- Two-panel axial: CT | PSMA PET, 18F tracer
- PET matrix 200×200, 4.1 mm in-plane voxel size
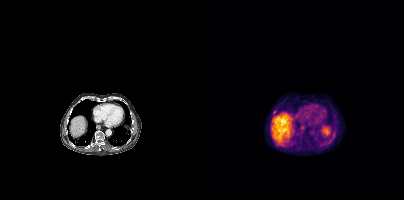
Findings: Coordinates are pixels of the whole 404×200 image, on the PET (right) panel. PSMA-avid tumor lesion bounding box (x0, y0)-(x1, y1): (273, 111)-(275, 115).